Two-panel axial: CT | PSMA PET, 18F-PSMA tracer. Slice 16 of 377.
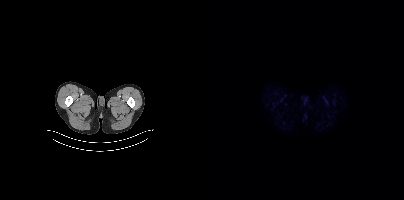
No tumor lesions annotated on this slice.